modality: PSMA PET/CT | tracer: 18F | view: axial
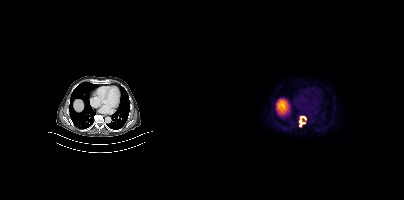
Coordinates are pixels of the whole 404×200 image, on the PET (right) panel. PSMA-avid tumor lesion bounding box (x0,y0,x1,y1): [299,116,306,127].